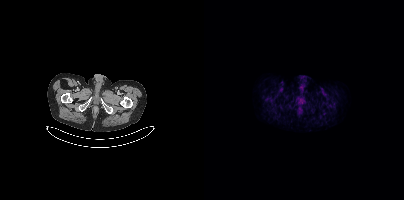
modality: PSMA PET/CT | tracer: [18F]PSMA-1007 | view: axial
This slice has no annotated PSMA-avid lesion.